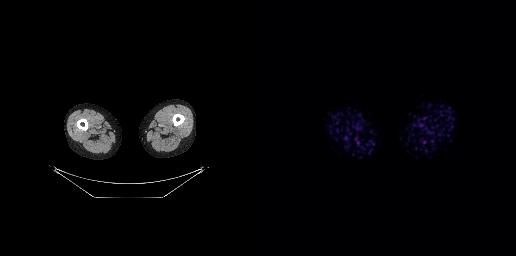
Negative for PSMA-avid disease on this slice.